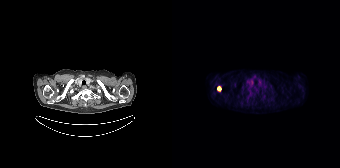
{"modality":"PSMA PET/CT","view":"axial","tracer":"18F","image_size":[340,168],"boxes_on":"pet_panel","coord_format":"x0,y0,x1,y1","lesion_bboxes":[[217,86,221,91]]}